modality: PSMA PET/CT | tracer: [18F]PSMA-1007 | view: axial | PET matrix: 200×200
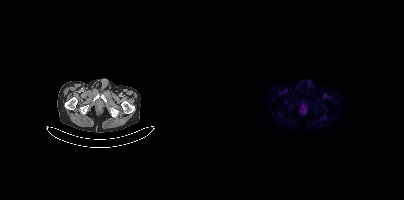
This slice has no annotated PSMA-avid lesion.